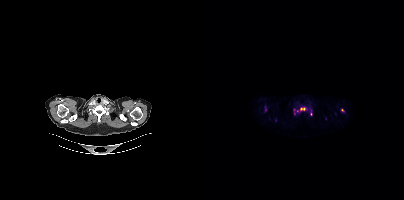
{"image_size":[404,200],"boxes_on":"pet_panel","coord_format":"x0,y0,x1,y1","partial":true,"lesion_bboxes":[[300,108,304,110]],"modality":"PSMA PET/CT","view":"axial","tracer":"[18F]PSMA-1007"}